- Left: CT. Right: PSMA PET, same axial level, 18F-PSMA tracer
- acquired on Siemens Biograph mCT Flow 20
- slice position z = -980 mm
- PET matrix 200×200, 4.1 mm in-plane voxel size
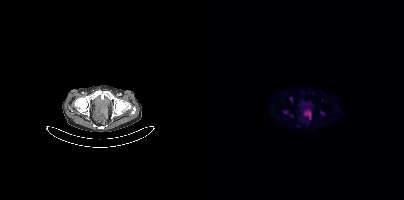
Findings: Only PSMA-avid lesion pieces thinner than 2 PET voxels on this slice (not listed).